- Left: CT. Right: PSMA PET, same axial level, 18F tracer
- slice 70 of 263
- PET matrix 256×256, 2.7 mm in-plane voxel size
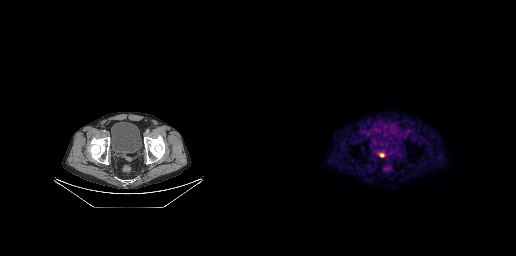
Findings: Coordinates are pixels of the whole 516×256 image, on the PET (right) panel. Small PSMA-avid focus (2 to 4 PET voxels across) near (center x, center y): (382, 155).